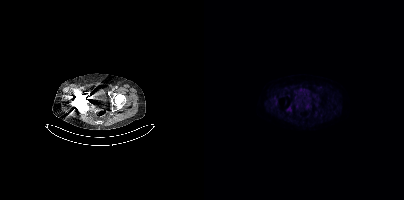
{"modality":"PSMA PET/CT","view":"axial","tracer":"[18F]PSMA-1007","image_size":[404,200],"boxes_on":"pet_panel","coord_format":"x0,y0,x1,y1","psma_avid_lesions":false}